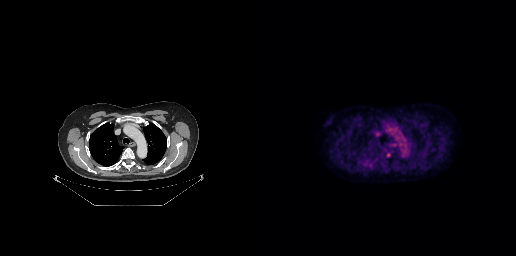
Technique: Left: CT. Right: PSMA PET, same axial level, 18F tracer. acquired on GE Discovery 690. PET matrix 256×256, 2.7 mm in-plane voxel size.
Findings: Coordinates are pixels of the whole 516×256 image, on the PET (right) panel. Small PSMA-avid focus (2 to 4 PET voxels across) near (center x, center y): (388, 155).